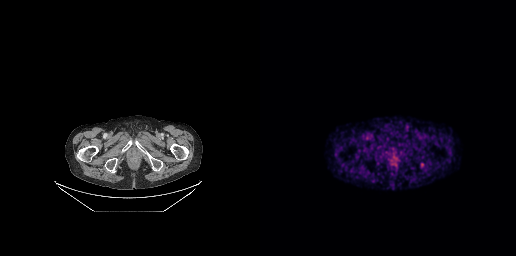
Coordinates are pixels of the whole 516×256 image, on the PET (right) panel. PSMA-avid tumor lesion bounding box (x0, y0)-(x1, y1): (421, 163)-(423, 167).